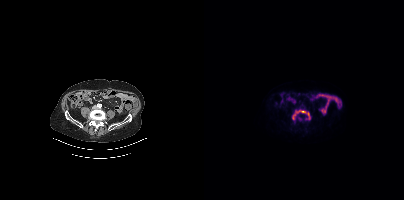
Coordinates are pixels of the whole 404×200 image, on the PET (right) panel. PSMA-avid tumor lesion bounding box (x0, y0)-(x1, y1): (292, 109)-(310, 120). Small PSMA-avid focus (2 to 4 PET voxels across) near (center x, center y): (300, 118).
modality: PSMA PET/CT | tracer: 18F-PSMA | view: axial | PET matrix: 200×200